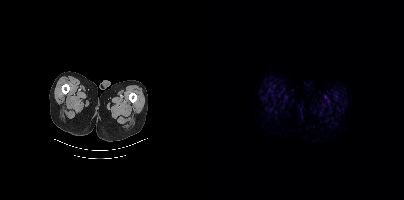
{"image_size":[404,200],"boxes_on":"pet_panel","coord_format":"x0,y0,x1,y1","psma_avid_lesions":false,"modality":"PSMA PET/CT","view":"axial","tracer":"[18F]PSMA-1007"}